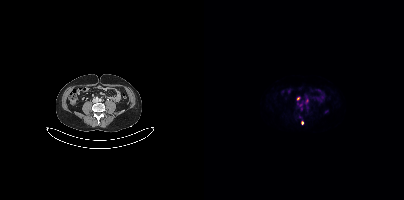
Coordinates are pixels of the whole 404×200 image, on the PET (right) panel. (showing 3 of 4 foci) PSMA-avid tumor lesion bounding box (x1, y1, x2, y2): x1=298 y1=103 x2=302 y2=106. Small PSMA-avid foci (2 to 4 PET voxels across) near (center x, center y): (307, 100) / (298, 98).